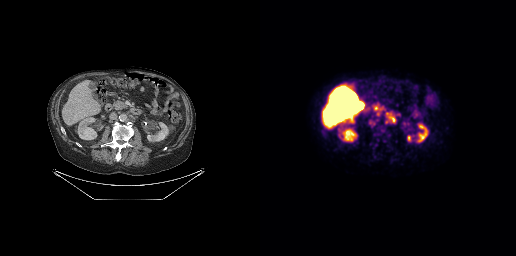
Two-panel axial: CT | PSMA PET, [18F]PSMA-1007 tracer. PET matrix 256×256, 2.7 mm in-plane voxel size.
Coordinates are pixels of the whole 516×256 image, on the PET (right) panel. PSMA-avid tumor lesion bounding boxes:
| # | x0 | y0 | x1 | y1 |
|---|---|---|---|---|
| 1 | 386 | 112 | 395 | 123 |